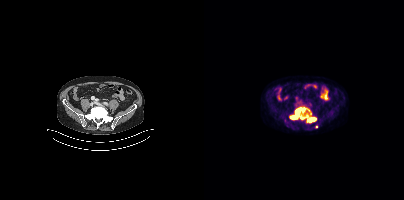
Coordinates are pixels of the whole 404×200 image, on the PET (right) panel. PSMA-avid tumor lesion bounding box (x0, y0)-(x1, y1): (290, 107)-(316, 123). Small PSMA-avid foci (2 to 4 PET voxels across) near (center x, center y): (316, 126) / (310, 113).
modality: PSMA PET/CT | tracer: 18F | view: axial | PET matrix: 200×200